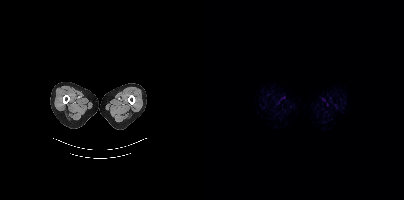
{"image_size":[404,200],"boxes_on":"pet_panel","coord_format":"x0,y0,x1,y1","psma_avid_lesions":false,"modality":"PSMA PET/CT","view":"axial","tracer":"18F"}